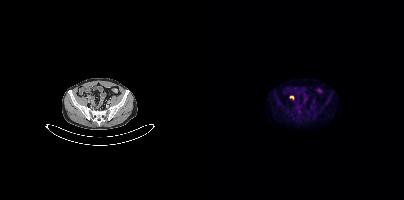
Technique: Paired axial CT (left) and PSMA PET (right), [18F]PSMA-1007 tracer.
Findings: Coordinates are pixels of the whole 404×200 image, on the PET (right) panel. PSMA-avid tumor lesion bounding box (x1, y1, x2, y2): x1=289 y1=96 x2=293 y2=98.